- Two-panel axial: CT | PSMA PET, 18F-PSMA tracer
- slice position z = -1434 mm
- PET matrix 200×200, 4.1 mm in-plane voxel size
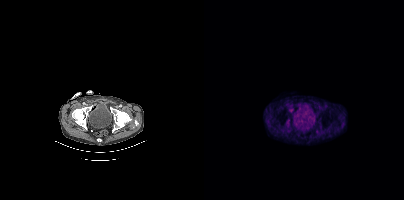
Findings: Coordinates are pixels of the whole 404×200 image, on the PET (right) panel. Small PSMA-avid focus (2 to 4 PET voxels across) near (center x, center y): (287, 122).